- Paired axial CT (left) and PSMA PET (right), 18F-PSMA tracer
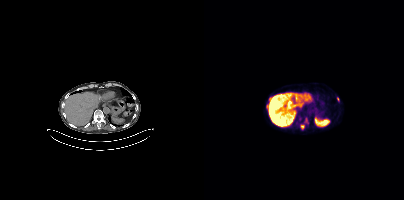
Findings: Coordinates are pixels of the whole 404×200 image, on the PET (right) panel. (showing 3 of 6 foci) PSMA-avid tumor lesion bounding box (x1, y1, x2, y2): x1=266 y1=104 x2=268 y2=108. Small PSMA-avid foci (2 to 4 PET voxels across) near (center x, center y): (302, 126) / (337, 98).